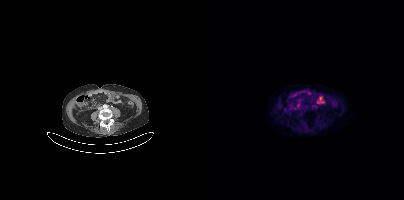
modality: PSMA PET/CT | tracer: [18F]PSMA-1007 | view: axial
Coordinates are pixels of the whole 404×200 image, on the PET (right) panel. PSMA-avid tumor lesion bounding box (x0, y0)-(x1, y1): (312, 105)-(316, 107).